- Left: CT. Right: PSMA PET, same axial level, 68Ga-PSMA tracer
- slice position z = -1146 mm
- PET matrix 200×200, 4.1 mm in-plane voxel size
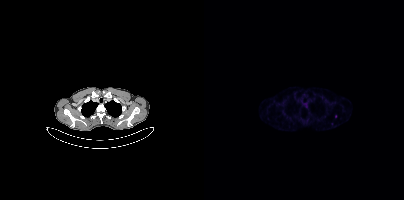
Findings: Only PSMA-avid lesion pieces thinner than 2 PET voxels on this slice (not listed).